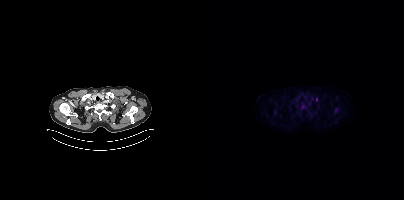
Findings: Coordinates are pixels of the whole 404×200 image, on the PET (right) panel. Small PSMA-avid focus (2 to 4 PET voxels across) near (center x, center y): (302, 106).
Technique: Paired axial CT (left) and PSMA PET (right), 18F tracer. PET matrix 200×200, 4.1 mm in-plane voxel size.